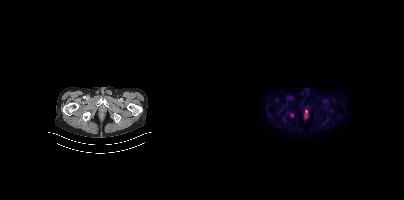
modality: PSMA PET/CT | tracer: [18F]PSMA-1007 | view: axial
Coordinates are pixels of the whole 404×200 image, on the PET (right) panel. Small PSMA-avid foci (2 to 4 PET voxels across) near (center x, center y): (291, 114) / (306, 111).